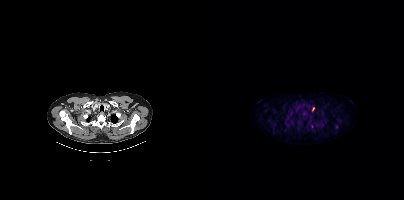
Two-panel axial: CT | PSMA PET, 18F tracer. Slice position z = -1029 mm. Coordinates are pixels of the whole 404×200 image, on the PET (right) panel. (showing 1 of 2 foci) Small PSMA-avid focus (2 to 4 PET voxels across) near (center x, center y): (313, 108).